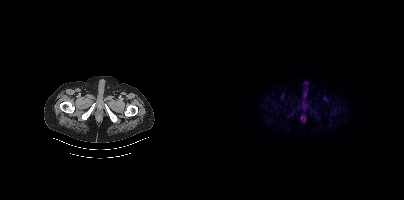
{"modality":"PSMA PET/CT","view":"axial","tracer":"18F-PSMA","image_size":[404,200],"boxes_on":"pet_panel","coord_format":"x0,y0,x1,y1","lesion_bboxes":[],"small_foci_centers":[[297,106],[289,115]]}